Two-panel axial: CT | PSMA PET, 18F-PSMA tracer. Acquired on Siemens Biograph mCT Flow 20. Slice position z = -278 mm.
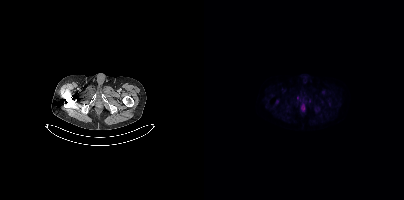
Coordinates are pixels of the whole 404×200 image, on the PET (right) panel. (showing 1 of 2 foci) Small PSMA-avid focus (2 to 4 PET voxels across) near (center x, center y): (297, 97).